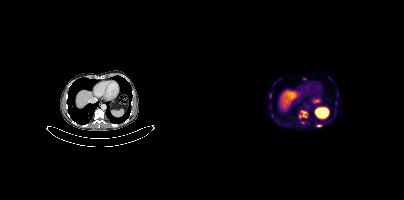
- Two-panel axial: CT | PSMA PET, [18F]PSMA-1007 tracer
Findings: Coordinates are pixels of the whole 404×200 image, on the PET (right) panel. PSMA-avid tumor lesion bounding boxes (x0, y0)-(x1, y1): (299, 110)-(307, 118) / (316, 124)-(321, 126). Small PSMA-avid foci (2 to 4 PET voxels across) near (center x, center y): (302, 122) / (270, 95).